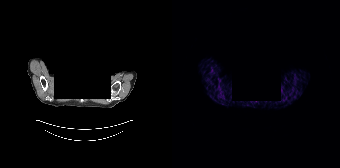
Negative for PSMA-avid disease on this slice. Head region blanked for anonymization (face removed). Paired axial CT (left) and PSMA PET (right), [68Ga]Ga-PSMA-11 tracer. Slice position z = -718 mm. PET matrix 168×168, 4.1 mm in-plane voxel size.